- Left: CT. Right: PSMA PET, same axial level, 18F tracer
- acquired on Siemens Biograph mCT Flow 20
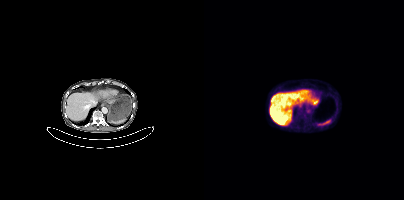
Findings: No tumor lesions annotated on this slice.